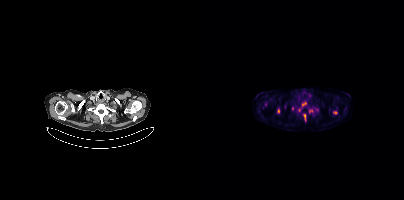
- Paired axial CT (left) and PSMA PET (right), 18F-PSMA tracer
- acquired on Siemens Biograph mCT Flow 20
- slice 352 of 415
Findings: Coordinates are pixels of the whole 404×200 image, on the PET (right) panel. (showing 7 of 8 foci) PSMA-avid tumor lesion bounding boxes (x0,y0,x1,y1): [302,102,306,105]; [303,114,305,119]. Small PSMA-avid foci (2 to 4 PET voxels across) near (center x, center y): (310, 111); (292, 108); (278, 110); (334, 112); (299, 110).